- Two-panel axial: CT | PSMA PET, 18F tracer
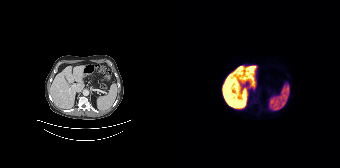
Findings: No tumor lesions annotated on this slice.